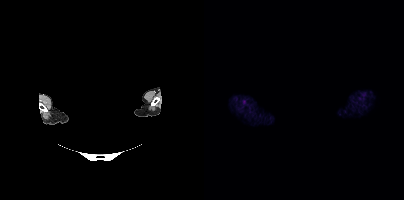
The face region was removed for patient privacy by blanking a rectangle over the head. Paired axial CT (left) and PSMA PET (right), 18F-PSMA tracer. PET matrix 200×200, 4.1 mm in-plane voxel size. No PSMA-avid tumor lesions on this slice.